Technique: Left: CT. Right: PSMA PET, same axial level, 18F tracer.
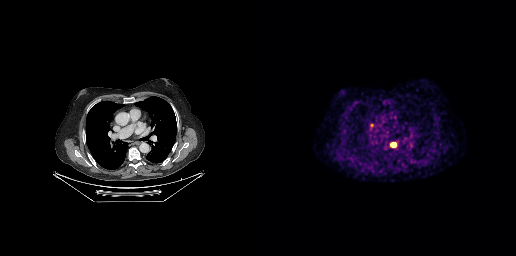
Findings: Coordinates are pixels of the whole 516×256 image, on the PET (right) panel. PSMA-avid tumor lesion bounding box (x0, y0)-(x1, y1): (391, 142)-(396, 147). Small PSMA-avid focus (2 to 4 PET voxels across) near (center x, center y): (371, 125).